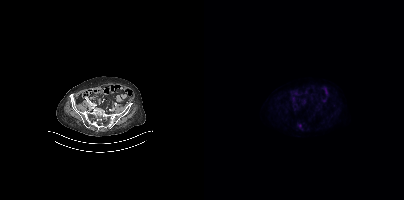
Coordinates are pixels of the whole 404×200 image, on the PET (right) panel. Small PSMA-avid focus (2 to 4 PET voxels across) near (center x, center y): (299, 125).